Left: CT. Right: PSMA PET, same axial level, 68Ga tracer.
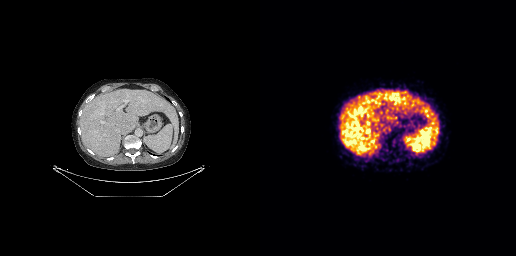
No PSMA-avid tumor lesions on this slice.